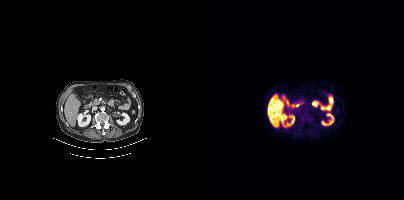
modality: PSMA PET/CT | tracer: 18F-PSMA | view: axial
No PSMA-avid tumor lesions on this slice.